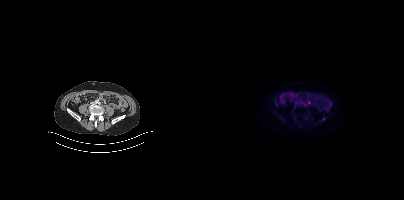
{"image_size":[404,200],"boxes_on":"pet_panel","coord_format":"x0,y0,x1,y1","lesion_bboxes":[],"small_foci_centers":[[323,119]],"modality":"PSMA PET/CT","view":"axial","tracer":"18F"}